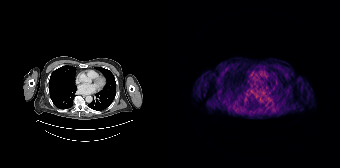
Findings: This slice has no annotated PSMA-avid lesion.
- Paired axial CT (left) and PSMA PET (right), 68Ga-PSMA tracer
- acquired on Siemens Biograph 64-4R TruePoint
- PET matrix 168×168, 4.1 mm in-plane voxel size